- Paired axial CT (left) and PSMA PET (right), 68Ga-PSMA tracer
- slice 27 of 195
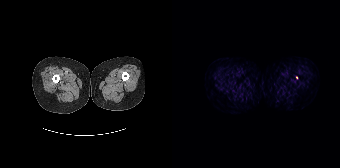
Findings: Coordinates are pixels of the whole 340×168 image, on the PET (right) panel. Small PSMA-avid focus (2 to 4 PET voxels across) near (center x, center y): (297, 77).